Facial anatomy redacted by setting a rectangular region of the head to black.
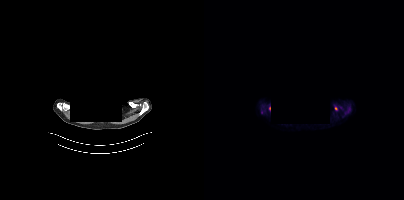
Coordinates are pixels of the whole 404×200 image, on the PET (right) panel. (showing 2 of 3 foci) Small PSMA-avid foci (2 to 4 PET voxels across) near (center x, center y): (336, 108); (261, 112).